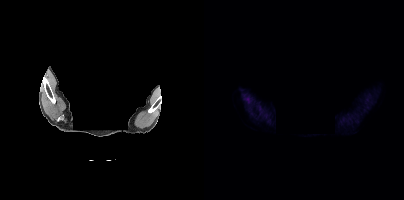
Paired axial CT (left) and PSMA PET (right), 18F-PSMA tracer. Slice position z = -340 mm. PET matrix 200×200, 4.1 mm in-plane voxel size. The head region is masked for de-identification. No PSMA-avid tumor lesions on this slice.